Paired axial CT (left) and PSMA PET (right), 18F-PSMA tracer.
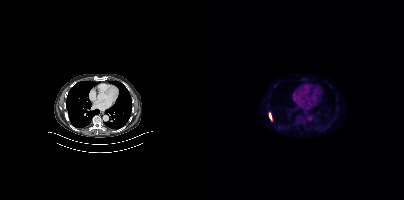
Coordinates are pixels of the whole 404×200 image, on the PET (right) panel. PSMA-avid tumor lesion bounding boxes:
| # | x0 | y0 | x1 | y1 |
|---|---|---|---|---|
| 1 | 269 | 113 | 271 | 120 |